- the face region was removed for patient privacy by blanking a rectangle over the head
- Paired axial CT (left) and PSMA PET (right), 18F-PSMA tracer
- slice 387 of 403
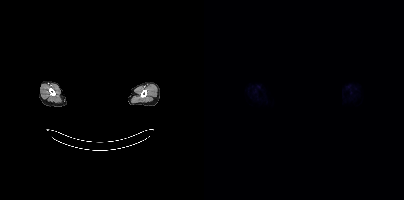
Findings: This slice has no annotated PSMA-avid lesion.